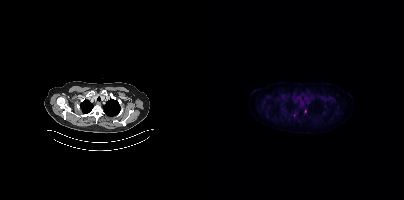
{"modality":"PSMA PET/CT","view":"axial","tracer":"18F","image_size":[404,200],"boxes_on":"pet_panel","coord_format":"x0,y0,x1,y1","partial":true,"lesion_bboxes":[]}